Two-panel axial: CT | PSMA PET, 68Ga-PSMA tracer. Acquired on Siemens Biograph mCT Flow 20. PET matrix 200×200, 4.1 mm in-plane voxel size.
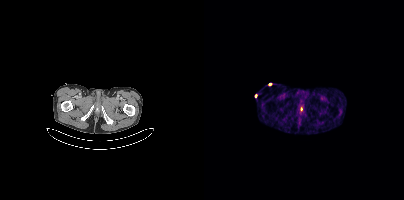
No tumor lesions annotated on this slice.